modality: PSMA PET/CT | tracer: [18F]PSMA-1007 | view: axial
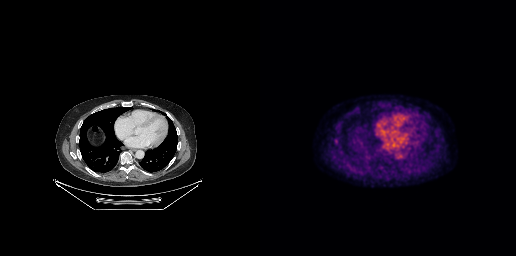
This slice has no annotated PSMA-avid lesion.